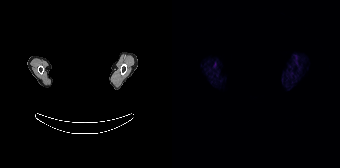
Facial anatomy redacted by setting a rectangular region of the head to black. Two-panel axial: CT | PSMA PET, 68Ga-PSMA tracer. PET matrix 168×168, 4.1 mm in-plane voxel size. This slice has no annotated PSMA-avid lesion.